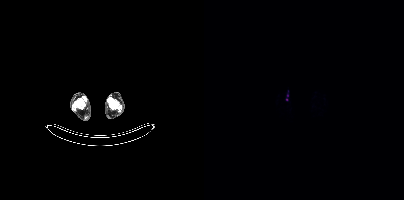
Coordinates are pixels of the whole 404×200 image, on the PET (right) panel. Small PSMA-avid foci (2 to 4 PET voxels across) near (center x, center y): (287, 95) / (286, 99).